Technique: Left: CT. Right: PSMA PET, same axial level, 18F-PSMA tracer. slice position z = -295 mm. PET matrix 200×200, 4.1 mm in-plane voxel size.
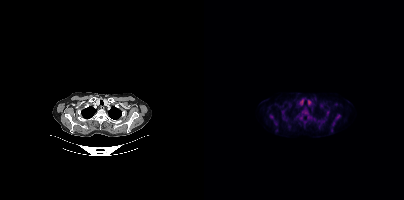
Findings: Coordinates are pixels of the whole 404×200 image, on the PET (right) panel. Small PSMA-avid foci (2 to 4 PET voxels across) near (center x, center y): (336, 117); (271, 116); (282, 112); (275, 123); (334, 123).